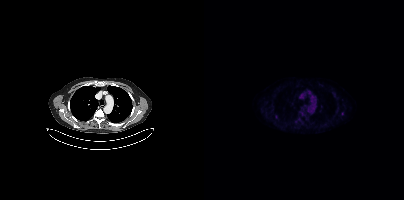
Left: CT. Right: PSMA PET, same axial level, 18F-PSMA tracer. Only PSMA-avid lesion pieces thinner than 2 PET voxels on this slice (not listed).